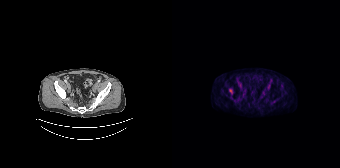
Coordinates are pixels of the whole 340×168 image, on the PET (right) panel. PSMA-avid tumor lesion bounding boxes:
| # | x0 | y0 | x1 | y1 |
|---|---|---|---|---|
| 1 | 229 | 89 | 232 | 93 |
| 2 | 267 | 85 | 270 | 89 |
Two-panel axial: CT | PSMA PET, 18F-PSMA tracer. Slice 42 of 135. PET matrix 168×168, 4.1 mm in-plane voxel size.